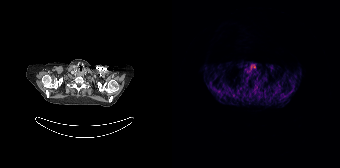
Negative for PSMA-avid disease on this slice.